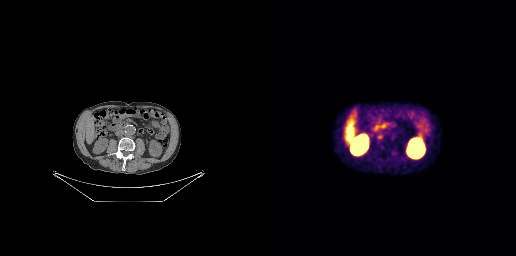
Findings: Coordinates are pixels of the whole 516×256 image, on the PET (right) panel. Small PSMA-avid focus (2 to 4 PET voxels across) near (center x, center y): (379, 136).
Technique: Paired axial CT (left) and PSMA PET (right), 68Ga-PSMA tracer. slice 96 of 227. PET matrix 256×256, 2.7 mm in-plane voxel size.